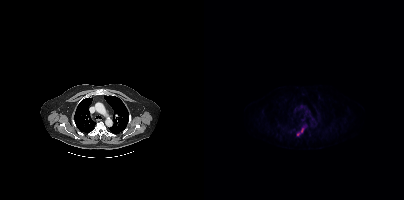
Left: CT. Right: PSMA PET, same axial level, 18F tracer. Slice position z = -960 mm.
Coordinates are pixels of the whole 404×200 image, on the PET (right) panel. PSMA-avid tumor lesion bounding boxes:
| # | x0 | y0 | x1 | y1 |
|---|---|---|---|---|
| 1 | 297 | 129 | 302 | 135 |